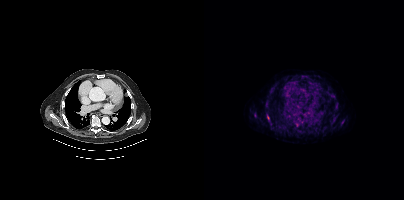
Coordinates are pixels of the whole 404×200 image, on the PET (right) panel. (showing 2 of 5 foci) PSMA-avid tumor lesion bounding box (x0,y0,x1,y1): [267,115,269,119]. Small PSMA-avid focus (2 to 4 PET voxels across) near (center x, center y): (296, 125).